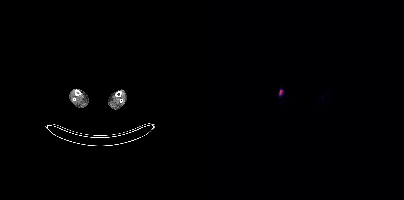
Coordinates are pixels of the whole 404×200 image, on the PET (right) panel. PSMA-avid tumor lesion bounding box (x1, y1, x2, y2): x1=279 y1=90 x2=282 y2=94.